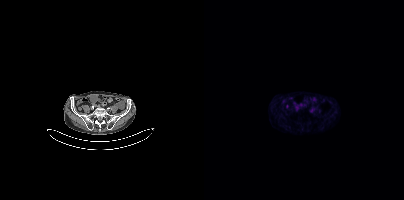
Paired axial CT (left) and PSMA PET (right), 18F tracer. Slice 104 of 385. PET matrix 200×200, 4.1 mm in-plane voxel size. Negative for PSMA-avid disease on this slice.